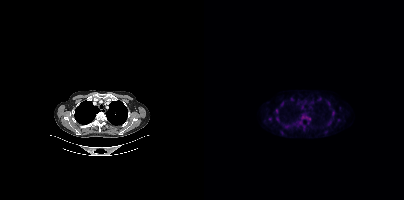
Coordinates are pixels of the whole 404×200 image, on the PET (right) panel. Small PSMA-avid foci (2 to 4 PET voxels across) near (center x, center y): (333, 113); (276, 110); (277, 119); (282, 103); (269, 118).